Left: CT. Right: PSMA PET, same axial level, 18F-PSMA tracer.
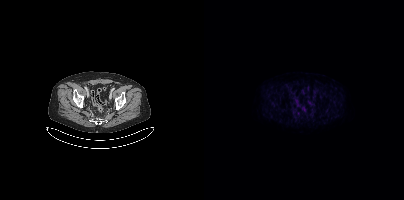
Negative for PSMA-avid disease on this slice.